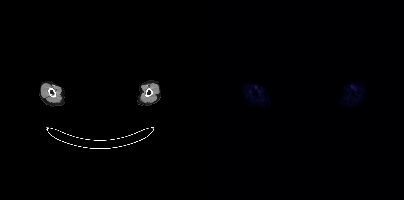
Technique: Two-panel axial: CT | PSMA PET, 18F tracer. slice 387 of 401. PET matrix 200×200, 4.1 mm in-plane voxel size.
Note: A rectangle over the head was blacked out to remove identifiable facial features.
Findings: No PSMA-avid tumor lesions on this slice.